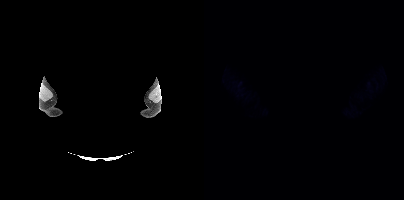
deidentification: rectangular block over head set to black | modality: PSMA PET/CT | tracer: 18F | view: axial | PET matrix: 200×200
No PSMA-avid tumor lesions on this slice.